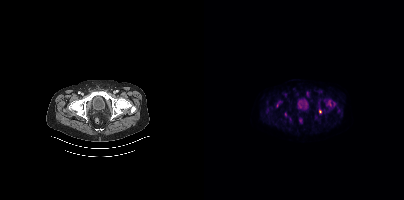
Coordinates are pixels of the whole 404×200 image, on the PET (right) panel. PSMA-avid tumor lesion bounding box (x0,y0,x1,y1): [328,100,330,105]. Small PSMA-avid foci (2 to 4 PET voxels across) near (center x, center y): (320, 111); (277, 105); (285, 114).